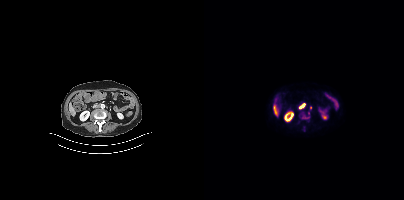
Coordinates are pixels of the whole 404×200 image, on the PET (right) panel. PSMA-avid tumor lesion bounding box (x0,y0,x1,y1): [299,104,305,108].